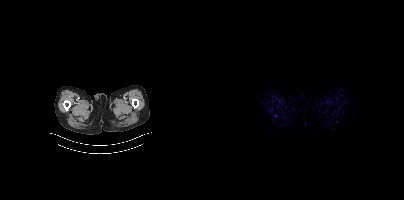
This slice has no annotated PSMA-avid lesion.